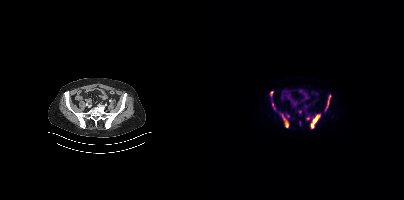
Two-panel axial: CT | PSMA PET, 18F-PSMA tracer. Slice position z = -1370 mm. PET matrix 200×200, 4.1 mm in-plane voxel size.
Coordinates are pixels of the whole 404×200 image, on the PET (right) panel. PSMA-avid tumor lesion bounding boxes (partial; 3 more foci not listed):
| # | x0 | y0 | x1 | y1 |
|---|---|---|---|---|
| 1 | 311 | 115 | 319 | 128 |
| 2 | 282 | 115 | 288 | 127 |
| 3 | 271 | 91 | 272 | 96 |
Small PSMA-avid foci (2 to 4 PET voxels across) near (center x, center y): (272, 104); (329, 96).